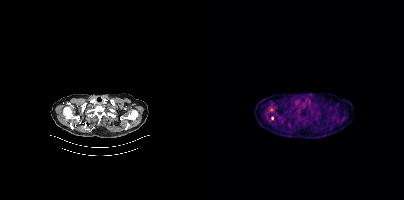
{"modality":"PSMA PET/CT","view":"axial","tracer":"18F","image_size":[404,200],"boxes_on":"pet_panel","coord_format":"x0,y0,x1,y1","lesion_bboxes":[],"small_foci_centers":[[272,118]]}